modality: PSMA PET/CT | tracer: 18F-PSMA | view: axial | PET matrix: 200×200
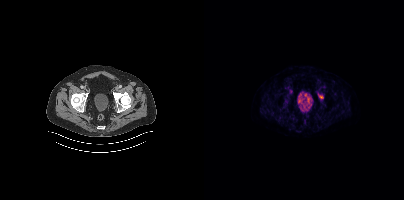
Coordinates are pixels of the whole 404×200 image, on the PET (right) panel. PSMA-avid tumor lesion bounding box (x0,y0,x1,y1): [319,95,323,99].